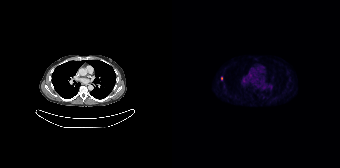
Paired axial CT (left) and PSMA PET (right), 18F-PSMA tracer. Slice 112 of 165. PET matrix 168×168, 4.1 mm in-plane voxel size. Coordinates are pixels of the whole 340×168 image, on the PET (right) panel. Small PSMA-avid focus (2 to 4 PET voxels across) near (center x, center y): (221, 78).